Two-panel axial: CT | PSMA PET, 68Ga-PSMA tracer. Acquired on GE Discovery 690.
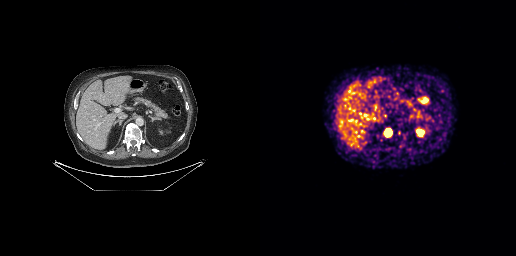
Coordinates are pixels of the whole 516×256 image, on the PET (right) panel. PSMA-avid tumor lesion bounding boxes:
| # | x0 | y0 | x1 | y1 |
|---|---|---|---|---|
| 1 | 385 | 129 | 391 | 136 |